Paired axial CT (left) and PSMA PET (right), 68Ga tracer. Acquired on Siemens Biograph 64-4R TruePoint. PET matrix 168×168, 4.1 mm in-plane voxel size.
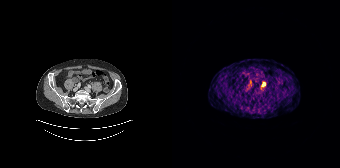
Only PSMA-avid lesion pieces thinner than 2 PET voxels on this slice (not listed).